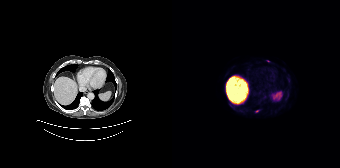
Left: CT. Right: PSMA PET, same axial level, 18F-PSMA tracer. PET matrix 168×168, 4.1 mm in-plane voxel size.
Coordinates are pixels of the whole 340×168 image, on the PET (right) panel. PSMA-avid tumor lesion bounding boxes:
| # | x0 | y0 | x1 | y1 |
|---|---|---|---|---|
| 1 | 255 | 110 | 259 | 112 |
Small PSMA-avid focus (2 to 4 PET voxels across) near (center x, center y): (268, 60).